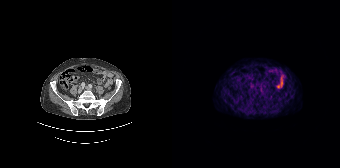
modality: PSMA PET/CT | tracer: [68Ga]Ga-PSMA-11 | view: axial
Negative for PSMA-avid disease on this slice.